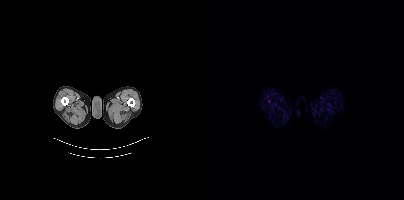
Findings: This slice has no annotated PSMA-avid lesion.
- Left: CT. Right: PSMA PET, same axial level, 18F tracer
- acquired on Siemens Biograph mCT Flow 20
- slice position z = -1698 mm
- PET matrix 200×200, 4.1 mm in-plane voxel size